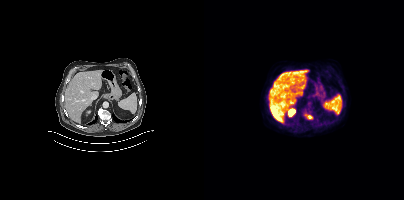
{"modality":"PSMA PET/CT","view":"axial","tracer":"[18F]PSMA-1007","image_size":[404,200],"boxes_on":"pet_panel","coord_format":"x0,y0,x1,y1","lesion_bboxes":[[305,114,312,119]]}